- Two-panel axial: CT | PSMA PET, 68Ga tracer
- slice 210 of 263
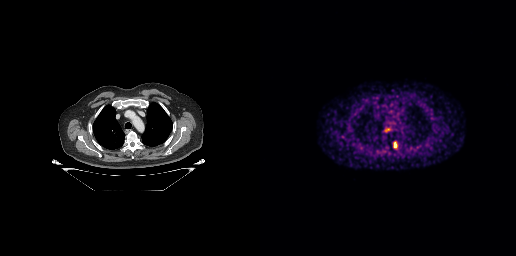
Findings: Coordinates are pixels of the whole 516×256 image, on the PET (right) panel. PSMA-avid tumor lesion bounding box (x1, y1, x2, y2): x1=394 y1=142 x2=396 y2=147.